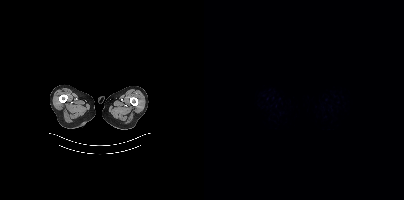
Two-panel axial: CT | PSMA PET, [18F]PSMA-1007 tracer. PET matrix 200×200, 4.1 mm in-plane voxel size. No tumor lesions annotated on this slice.